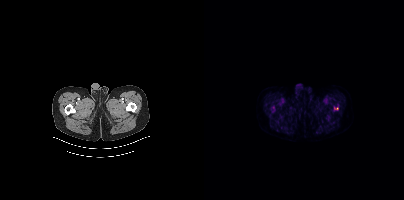
{"modality":"PSMA PET/CT","view":"axial","tracer":"[18F]PSMA-1007","image_size":[404,200],"boxes_on":"pet_panel","coord_format":"x0,y0,x1,y1","partial":true,"lesion_bboxes":[],"small_foci_centers":[[337,108]]}